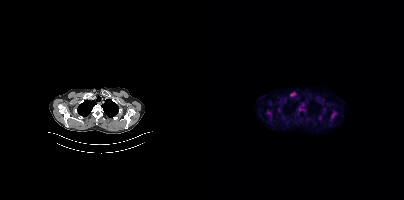
Left: CT. Right: PSMA PET, same axial level, 18F-PSMA tracer. Acquired on Siemens Biograph mCT Flow 20. PET matrix 200×200, 4.1 mm in-plane voxel size.
Coordinates are pixels of the whole 404×200 image, on the PET (right) panel. PSMA-avid tumor lesion bounding boxes:
| # | x0 | y0 | x1 | y1 |
|---|---|---|---|---|
| 1 | 330 | 111 | 336 | 121 |
| 2 | 267 | 111 | 271 | 115 |
| 3 | 324 | 108 | 325 | 112 |
Small PSMA-avid focus (2 to 4 PET voxels across) near (center x, center y): (320, 117).